Two-panel axial: CT | PSMA PET, [68Ga]Ga-PSMA-11 tracer. Acquired on Siemens Biograph 64-4R TruePoint. PET matrix 168×168, 4.1 mm in-plane voxel size.
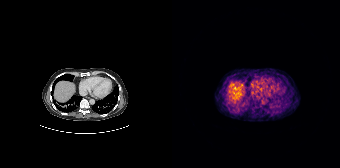
Negative for PSMA-avid disease on this slice.